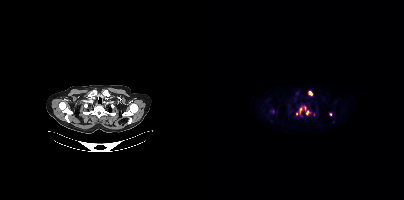
Coordinates are pixels of the whole 404×200 image, on the PET (right) panel. (showing 7 of 8 foci) PSMA-avid tumor lesion bounding boxes (x0,y0,x1,y1): [308,91,312,95] [299,107,302,113] [306,110,309,115] [304,106,306,110]. Small PSMA-avid foci (2 to 4 PET voxels across) near (center x, center y): (330, 114) (314, 114) (296, 113).